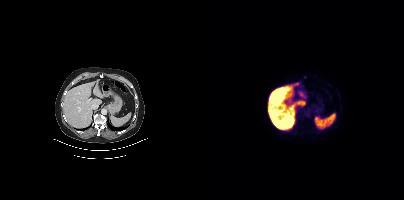
Paired axial CT (left) and PSMA PET (right), 18F tracer. Acquired on Siemens Biograph mCT Flow 20. Only PSMA-avid lesion pieces thinner than 2 PET voxels on this slice (not listed).